Two-panel axial: CT | PSMA PET, [18F]PSMA-1007 tracer. Acquired on Siemens Biograph mCT Flow 20. Slice 38 of 393. PET matrix 200×200, 4.1 mm in-plane voxel size.
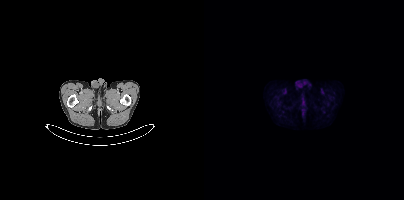
No PSMA-avid tumor lesions on this slice.